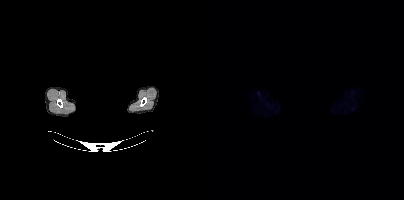
redaction: privacy mask over head | modality: PSMA PET/CT | tracer: 18F | view: axial | PET matrix: 200×200
No tumor lesions annotated on this slice.